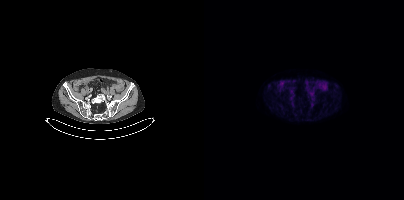
Technique: Paired axial CT (left) and PSMA PET (right), 18F tracer. slice 110 of 413.
Findings: No PSMA-avid tumor lesions on this slice.